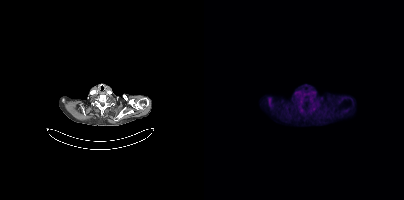
Negative for PSMA-avid disease on this slice.
modality: PSMA PET/CT | tracer: 18F-PSMA | view: axial | PET matrix: 200×200